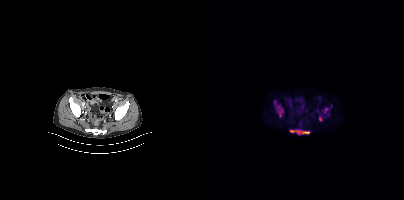
{"modality":"PSMA PET/CT","view":"axial","tracer":"18F","image_size":[404,200],"boxes_on":"pet_panel","coord_format":"x0,y0,x1,y1","partial":true,"lesion_bboxes":[[290,130,309,134]],"small_foci_centers":[[320,118]]}